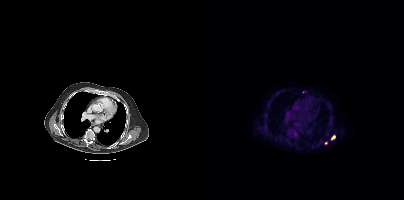
{"modality":"PSMA PET/CT","view":"axial","tracer":"18F-PSMA","image_size":[404,200],"boxes_on":"pet_panel","coord_format":"x0,y0,x1,y1","partial":true,"lesion_bboxes":[],"small_foci_centers":[[332,137]]}